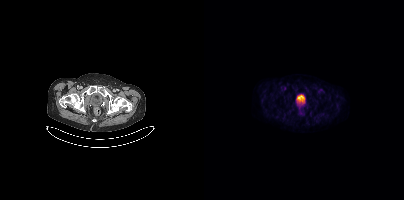
modality: PSMA PET/CT | tracer: [18F]PSMA-1007 | view: axial
No tumor lesions annotated on this slice.